Two-panel axial: CT | PSMA PET, 18F tracer. Acquired on Siemens Biograph mCT Flow 20.
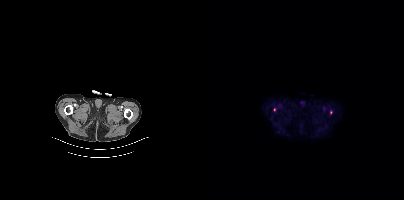
Coordinates are pixels of the whole 404×200 image, on the PET (right) panel. Small PSMA-avid foci (2 to 4 PET voxels across) near (center x, center y): (331, 112) (274, 109).